- Two-panel axial: CT | PSMA PET, 18F-PSMA tracer
- acquired on Siemens Biograph mCT Flow 20
- slice 2 of 421
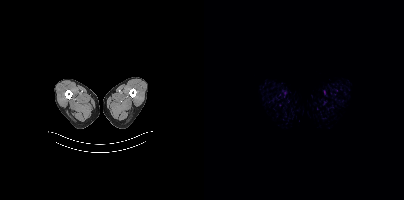
Findings: This slice has no annotated PSMA-avid lesion.